- Paired axial CT (left) and PSMA PET (right), 18F tracer
- acquired on Siemens Biograph mCT Flow 20
- PET matrix 200×200, 4.1 mm in-plane voxel size
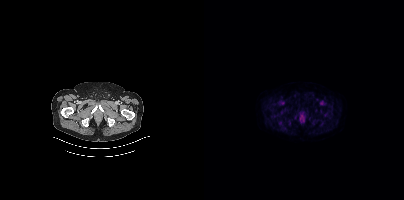
Findings: Negative for PSMA-avid disease on this slice.